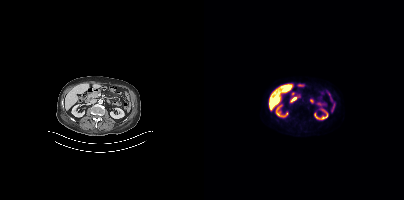
Negative for PSMA-avid disease on this slice.